Paired axial CT (left) and PSMA PET (right), [18F]PSMA-1007 tracer. Slice 46 of 299.
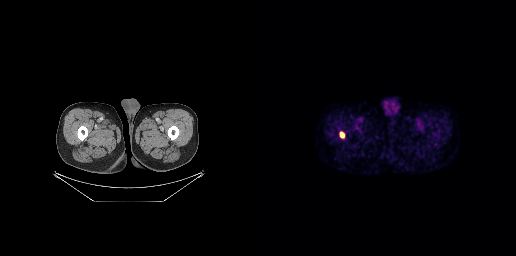
Coordinates are pixels of the whole 516×256 image, on the PET (right) panel. PSMA-avid tumor lesion bounding box (x1, y1, x2, y2): x1=340 y1=132 x2=344 y2=137.